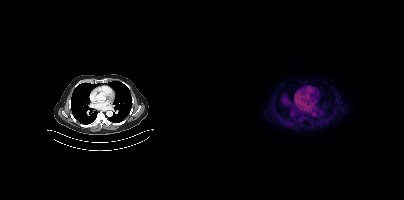
Technique: Two-panel axial: CT | PSMA PET, [18F]PSMA-1007 tracer. acquired on Siemens Biograph mCT Flow 20.
Findings: Negative for PSMA-avid disease on this slice.